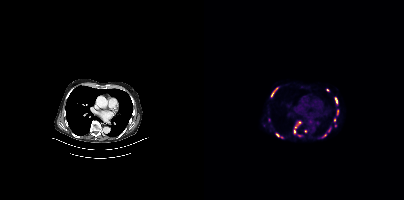
{"modality":"PSMA PET/CT","view":"axial","tracer":"[68Ga]Ga-PSMA-11","image_size":[404,200],"boxes_on":"pet_panel","coord_format":"x0,y0,x1,y1","partial":true,"lesion_bboxes":[[335,98,337,103],[271,91,274,96]],"small_foci_centers":[[277,134],[294,131],[325,135],[299,135],[299,122],[327,89],[335,125],[328,130],[281,137],[276,88]]}